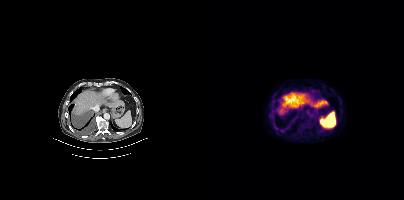
{"modality":"PSMA PET/CT","view":"axial","tracer":"18F-PSMA","image_size":[404,200],"boxes_on":"pet_panel","coord_format":"x0,y0,x1,y1","lesion_bboxes":[[273,124,278,130],[282,127,288,131]]}